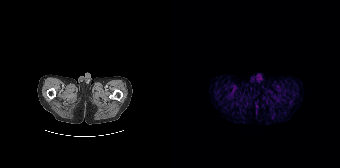
No tumor lesions annotated on this slice. Paired axial CT (left) and PSMA PET (right), 68Ga-PSMA tracer. Slice position z = -610 mm. PET matrix 168×168, 4.1 mm in-plane voxel size.